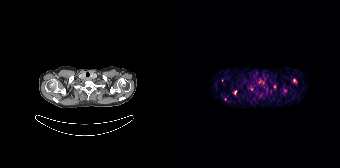
Technique: Two-panel axial: CT | PSMA PET, [68Ga]Ga-PSMA-11 tracer. acquired on Siemens Biograph 64-4R TruePoint. PET matrix 168×168, 4.1 mm in-plane voxel size.
Findings: Coordinates are pixels of the whole 340×168 image, on the PET (right) panel. (showing 4 of 8 foci) PSMA-avid tumor lesion bounding boxes (x1, y1, x2, y2): x1=293 y1=79 x2=296 y2=83; x1=234 y1=90 x2=236 y2=94. Small PSMA-avid foci (2 to 4 PET voxels across) near (center x, center y): (274, 86); (285, 90).